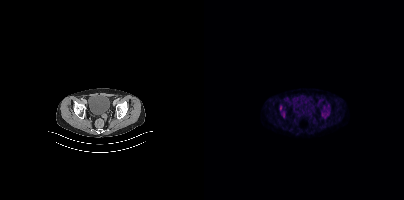
No tumor lesions annotated on this slice.